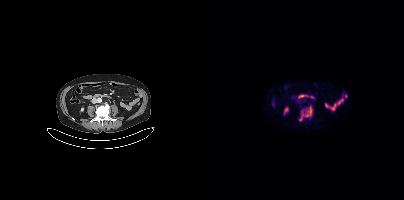
Findings: Coordinates are pixels of the whole 404×200 image, on the PET (right) panel. PSMA-avid tumor lesion bounding box (x0,y0,x1,y1): [299,106,312,120].
- Left: CT. Right: PSMA PET, same axial level, [18F]PSMA-1007 tracer
- acquired on Siemens Biograph mCT Flow 20
- PET matrix 200×200, 4.1 mm in-plane voxel size